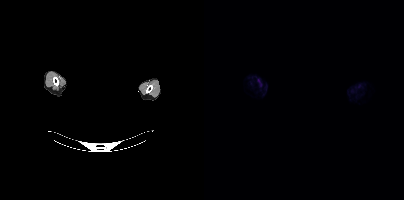
Technique: Left: CT. Right: PSMA PET, same axial level, 18F tracer. acquired on Siemens Biograph mCT Flow 20.
Note: An anonymization step blacked out a rectangle over the head in this scan.
Findings: No tumor lesions annotated on this slice.